Paired axial CT (left) and PSMA PET (right), [18F]PSMA-1007 tracer.
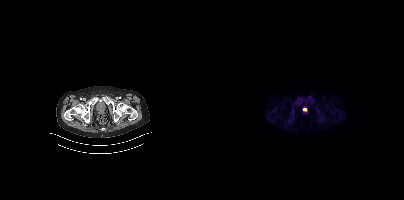
Coordinates are pixels of the whole 404×200 image, on the PET (right) panel. Small PSMA-avid focus (2 to 4 PET voxels across) near (center x, center y): (305, 109).